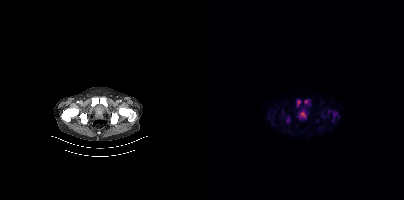
{"image_size":[404,200],"boxes_on":"pet_panel","coord_format":"x0,y0,x1,y1","lesion_bboxes":[[328,110,337,118],[299,111,305,117],[297,100,300,106],[286,117,289,122],[304,100,308,103]],"small_foci_centers":[[332,120]],"modality":"PSMA PET/CT","view":"axial","tracer":"18F"}